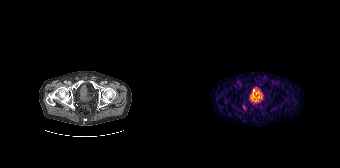
modality: PSMA PET/CT | tracer: 68Ga | view: axial
Coordinates are pixels of the whole 340×168 image, on the PET (right) panel. Small PSMA-avid focus (2 to 4 PET voxels across) near (center x, center y): (243, 107).